modality: PSMA PET/CT | tracer: 18F | view: axial | deidentification: privacy mask over head
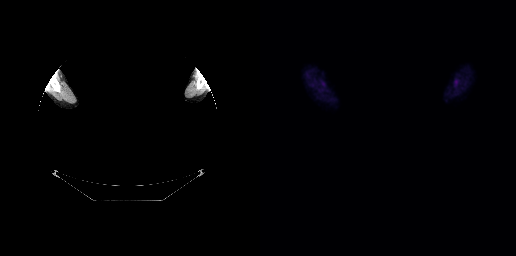
No PSMA-avid tumor lesions on this slice.